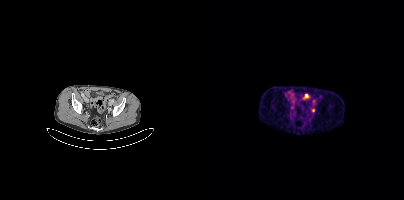
modality: PSMA PET/CT | tracer: 68Ga | view: axial
Coordinates are pixels of the whole 404×200 image, on the PET (right) panel. Small PSMA-avid foci (2 to 4 PET voxels across) near (center x, center y): (313, 109) | (313, 100).